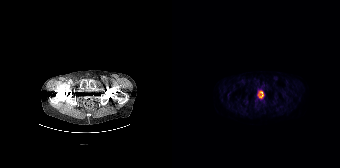
No PSMA-avid tumor lesions on this slice.